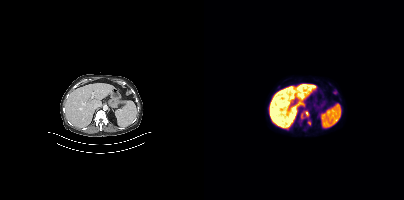
Technique: Paired axial CT (left) and PSMA PET (right), [18F]PSMA-1007 tracer. PET matrix 200×200, 4.1 mm in-plane voxel size.
Findings: Coordinates are pixels of the whole 404×200 image, on the PET (right) panel. PSMA-avid tumor lesion bounding boxes (x1, y1, x2, y2): x1=301 y1=111 x2=309 y2=118 / x1=307 y1=121 x2=311 y2=125.